Paired axial CT (left) and PSMA PET (right), [18F]PSMA-1007 tracer. Acquired on Siemens Biograph mCT Flow 20. Slice 233 of 435. PET matrix 200×200, 4.1 mm in-plane voxel size.
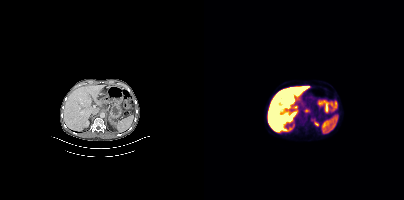
Coordinates are pixels of the whole 404×200 image, on the PET (right) panel. PSMA-avid tumor lesion bounding boxes:
| # | x0 | y0 | x1 | y1 |
|---|---|---|---|---|
| 1 | 304 | 108 | 309 | 112 |